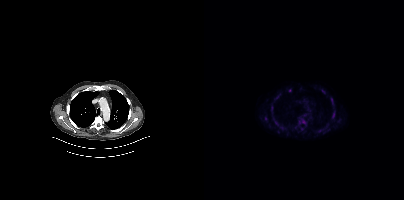
Coordinates are pixels of the whole 404×200 image, on the PET (right) panel. (showing 12 of 15 foci) PSMA-avid tumor lesion bounding boxes (x1, y1, x2, y2): x1=332 y1=111 x2=334 y2=118 / x1=302 y1=119 x2=305 y2=123 / x1=275 y1=121 x2=278 y2=125 / x1=331 y1=98 x2=332 y2=102 / x1=271 y1=106 x2=272 y2=110. Small PSMA-avid foci (2 to 4 PET voxels across) near (center x, center y): (323, 91) / (299, 122) / (277, 97) / (265, 118) / (289, 90) / (281, 127) / (301, 128).
modality: PSMA PET/CT | tracer: [18F]PSMA-1007 | view: axial | PET matrix: 200×200